modality: PSMA PET/CT | tracer: 68Ga-PSMA | view: axial | PET matrix: 168×168
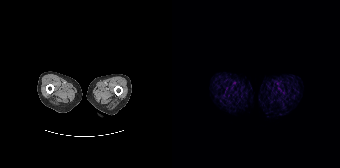
Negative for PSMA-avid disease on this slice.